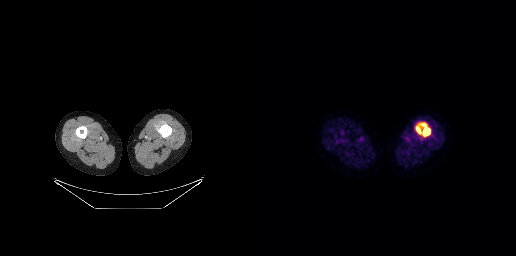
Findings: Coordinates are pixels of the whole 516×256 image, on the PET (right) panel. PSMA-avid tumor lesion bounding box (x0,y0,x1,y1): [416,122,430,136].
Technique: Left: CT. Right: PSMA PET, same axial level, 18F tracer. acquired on GE Discovery 690. slice position z = -1167 mm. PET matrix 256×256, 2.7 mm in-plane voxel size.